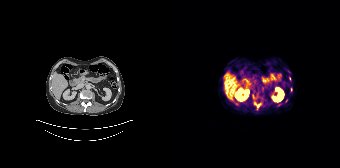
Findings: Coordinates are pixels of the whole 340×168 image, on the PET (right) panel. (showing 5 of 6 foci) Small PSMA-avid foci (2 to 4 PET voxels across) near (center x, center y): (237, 104); (258, 105); (224, 76); (291, 89); (289, 78).
Technique: Two-panel axial: CT | PSMA PET, 68Ga-PSMA tracer. slice 99 of 195.